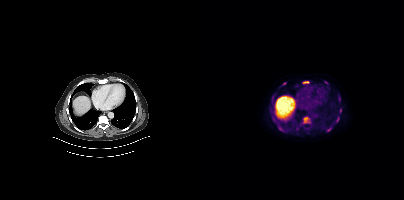
{"modality":"PSMA PET/CT","view":"axial","tracer":"18F","image_size":[404,200],"boxes_on":"pet_panel","coord_format":"x0,y0,x1,y1","partial":true,"lesion_bboxes":[[303,117,310,123],[278,127,285,131],[303,81,309,83],[327,126,332,131],[270,110,273,115],[336,117,339,122],[340,108,341,112],[271,102,273,106]],"small_foci_centers":[[274,120],[284,83],[339,98],[274,94]]}